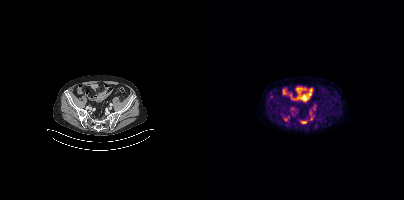
{"modality":"PSMA PET/CT","view":"axial","tracer":"18F-PSMA","image_size":[404,200],"boxes_on":"pet_panel","coord_format":"x0,y0,x1,y1","lesion_bboxes":[],"small_foci_centers":[[311,118]]}